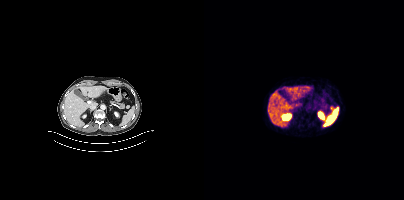
Coordinates are pixels of the whole 404×200 image, on the PET (right) panel. Small PSMA-avid focus (2 to 4 PET voxels across) near (center x, center y): (331, 107).